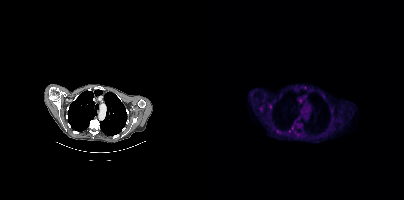
- Two-panel axial: CT | PSMA PET, [18F]PSMA-1007 tracer
Findings: Coordinates are pixels of the whole 404×200 image, on the PET (right) panel. (showing 1 of 4 foci) Small PSMA-avid focus (2 to 4 PET voxels across) near (center x, center y): (270, 106).